- Left: CT. Right: PSMA PET, same axial level, 18F tracer
- acquired on Siemens Biograph mCT Flow 20
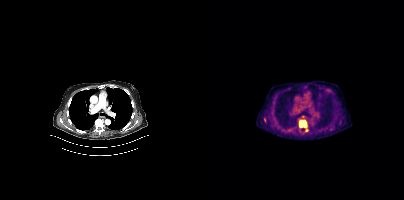
Findings: Coordinates are pixels of the whole 404×200 image, on the PET (right) panel. PSMA-avid tumor lesion bounding box (x0, y0)-(x1, y1): (299, 120)-(305, 126). Small PSMA-avid focus (2 to 4 PET voxels across) near (center x, center y): (306, 130).